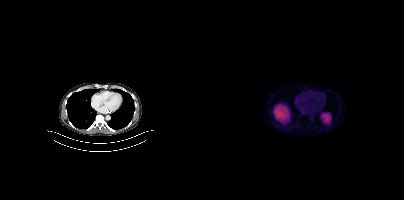
{"modality":"PSMA PET/CT","view":"axial","tracer":"18F-PSMA","image_size":[404,200],"boxes_on":"pet_panel","coord_format":"x0,y0,x1,y1","psma_avid_lesions":false}